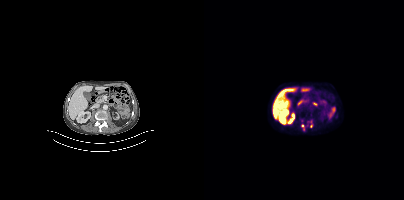
Findings: Coordinates are pixels of the whole 404×200 image, on the PET (right) panel. (showing 2 of 3 foci) PSMA-avid tumor lesion bounding boxes (x0, y0)-(x1, y1): (308, 120)-(312, 127) | (302, 125)-(304, 130).
Technique: Two-panel axial: CT | PSMA PET, [18F]PSMA-1007 tracer. acquired on Siemens Biograph mCT Flow 20.